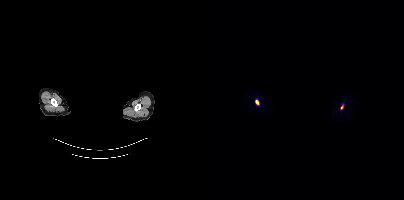
{"image_size":[404,200],"boxes_on":"pet_panel","coord_format":"x0,y0,x1,y1","lesion_bboxes":[[255,100,258,104]],"small_foci_centers":[[341,107]],"modality":"PSMA PET/CT","view":"axial","tracer":"18F-PSMA","de-identification":"face masked with black rectangle"}